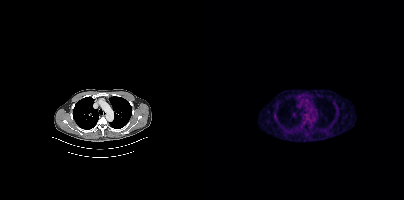
No PSMA-avid tumor lesions on this slice. Paired axial CT (left) and PSMA PET (right), 18F tracer. Acquired on Siemens Biograph mCT Flow 20.